Left: CT. Right: PSMA PET, same axial level, 18F tracer. Acquired on Siemens Biograph 64-4R TruePoint. PET matrix 168×168, 4.1 mm in-plane voxel size.
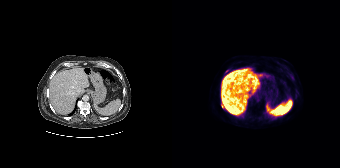
Coordinates are pixels of the whole 340×168 image, on the PET (right) panel. (showing 1 of 2 foci) Small PSMA-avid focus (2 to 4 PET voxels across) near (center x, center y): (226, 71).